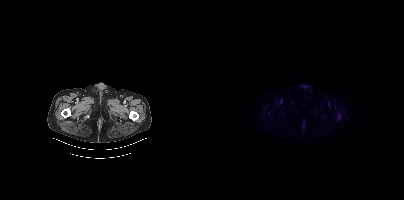
Negative for PSMA-avid disease on this slice.